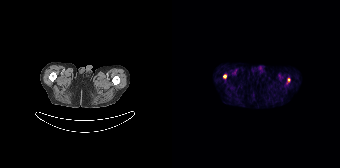
Left: CT. Right: PSMA PET, same axial level, 68Ga-PSMA tracer. Coordinates are pixels of the whole 340×168 image, on the PET (right) panel. Small PSMA-avid foci (2 to 4 PET voxels across) near (center x, center y): (224, 76) / (288, 79).